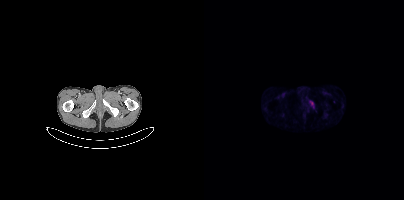
Coordinates are pixels of the whole 404×200 image, on the PET (right) panel. PSMA-avid tumor lesion bounding box (x0,y0,x1,y1): [309,101,313,107].